Technique: Two-panel axial: CT | PSMA PET, [18F]PSMA-1007 tracer.
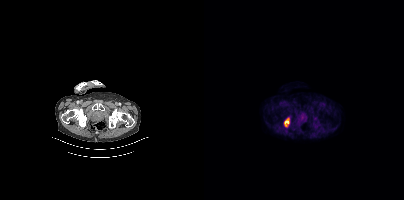
Findings: Coordinates are pixels of the whole 404×200 image, on the PET (right) panel. PSMA-avid tumor lesion bounding box (x0, y0)-(x1, y1): (284, 118)-(289, 126).